Technique: Left: CT. Right: PSMA PET, same axial level, 68Ga-PSMA tracer. PET matrix 256×256, 2.7 mm in-plane voxel size.
Note: Facial anatomy redacted by setting a rectangular region of the head to black.
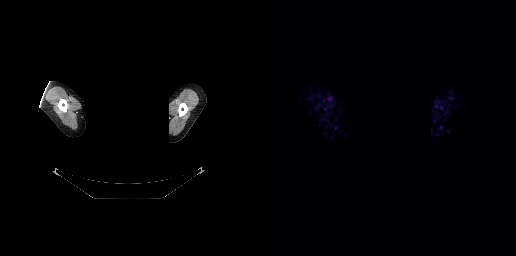
Findings: No tumor lesions annotated on this slice.